Left: CT. Right: PSMA PET, same axial level, 18F tracer. Slice position z = -917 mm.
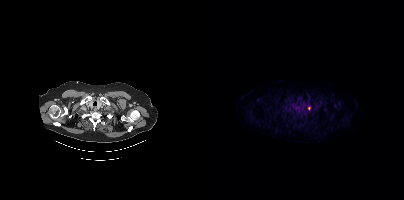
Coordinates are pixels of the whole 404×200 image, on the PET (right) panel. Small PSMA-avid focus (2 to 4 PET voxels across) near (center x, center y): (308, 108).